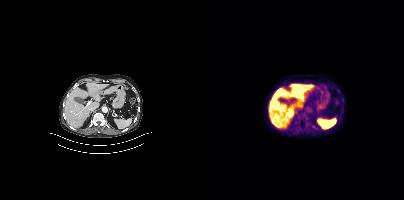
modality: PSMA PET/CT | tracer: 18F-PSMA | view: axial | PET matrix: 200×200
Negative for PSMA-avid disease on this slice.